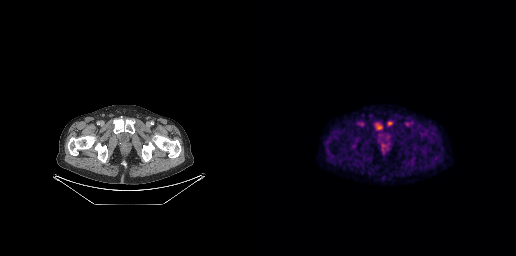
{"modality":"PSMA PET/CT","view":"axial","tracer":"[18F]PSMA-1007","image_size":[516,256],"boxes_on":"pet_panel","coord_format":"x0,y0,x1,y1","lesion_bboxes":[[374,122,382,129],[387,121,392,125]]}